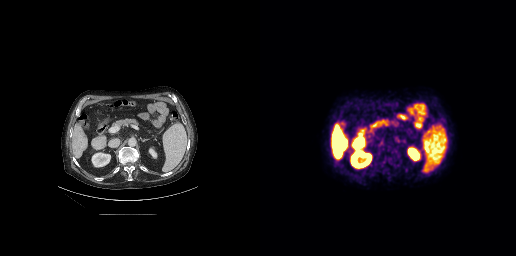
- Left: CT. Right: PSMA PET, same axial level, 18F tracer
- acquired on GE Discovery 690
- slice position z = -398 mm
Findings: Coordinates are pixels of the whole 516×256 image, on the PET (right) panel. PSMA-avid tumor lesion bounding box (x0, y0)-(x1, y1): (381, 161)-(389, 170).